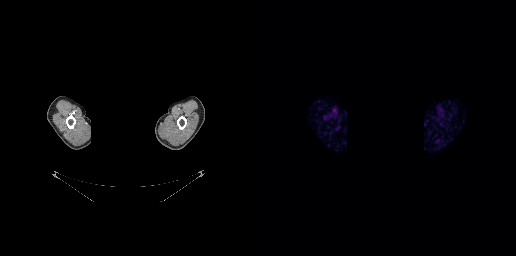
Head region blanked for anonymization (face removed).
No PSMA-avid tumor lesions on this slice.